Two-panel axial: CT | PSMA PET, [68Ga]Ga-PSMA-11 tracer.
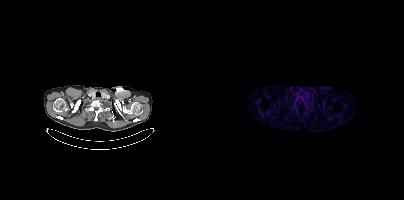
Negative for PSMA-avid disease on this slice.